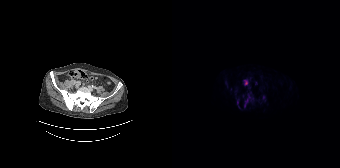
{"modality":"PSMA PET/CT","view":"axial","tracer":"18F-PSMA","image_size":[340,168],"boxes_on":"pet_panel","coord_format":"x0,y0,x1,y1","partial":true,"lesion_bboxes":[[244,97,250,107],[237,99,240,108],[244,80,247,85]],"small_foci_centers":[[256,83]]}